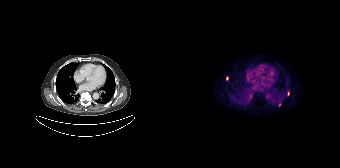
Technique: Left: CT. Right: PSMA PET, same axial level, 18F tracer.
Findings: Coordinates are pixels of the whole 340×168 image, on the PET (right) panel. PSMA-avid tumor lesion bounding box (x0, y0)-(x1, y1): (226, 76)-(228, 80). Small PSMA-avid foci (2 to 4 PET voxels across) near (center x, center y): (288, 93) | (279, 104).